- Left: CT. Right: PSMA PET, same axial level, 18F tracer
- slice 47 of 435
- PET matrix 200×200, 4.1 mm in-plane voxel size
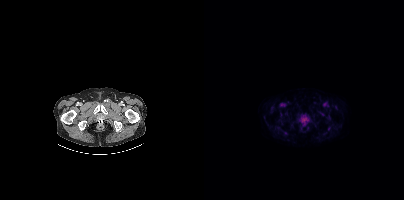
Findings: No PSMA-avid tumor lesions on this slice.